modality: PSMA PET/CT | tracer: [18F]PSMA-1007 | view: axial
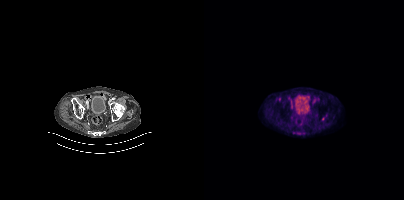
Coordinates are pixels of the whole 404×200 image, on the PET (right) panel. Small PSMA-avid foci (2 to 4 PET voxels across) near (center x, center y): (314, 100) / (333, 117).